Two-panel axial: CT | PSMA PET, 18F-PSMA tracer. Slice position z = -870 mm.
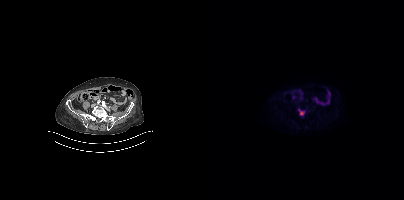
Coordinates are pixels of the whole 404×200 image, on the PET (right) panel. PSMA-avid tumor lesion bounding box (x0,y0,x1,y1): [298,109,304,115].